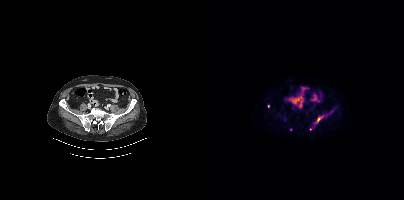
{"modality":"PSMA PET/CT","view":"axial","tracer":"18F","image_size":[404,200],"boxes_on":"pet_panel","coord_format":"x0,y0,x1,y1","lesion_bboxes":[[317,115,324,122],[284,117,285,121]],"small_foci_centers":[[268,106],[290,129]]}